modality: PSMA PET/CT | tracer: 68Ga-PSMA | view: axial | PET matrix: 168×168
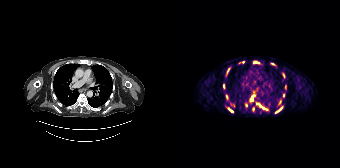
Coordinates are pixels of the whole 340×168 image, on the PET (right) panel. (showing 14 of 18 foci) PSMA-avid tumor lesion bounding boxes (x0,y0,x1,y1): [256,103,268,110]; [276,107,282,112]; [254,61,259,63]; [271,63,275,65]; [282,73,285,77]; [250,95,254,100]; [228,108,233,112]; [285,85,286,89]; [227,68,229,72]. Small PSMA-avid foci (2 to 4 PET voxels across) near (center x, center y): (253, 108); (243, 62); (223, 86); (283, 95); (239, 62).